Technique: Left: CT. Right: PSMA PET, same axial level, 18F tracer. acquired on Siemens Biograph mCT Flow 20. slice position z = -952 mm. PET matrix 200×200, 4.1 mm in-plane voxel size.
Note: The head region is masked for de-identification.
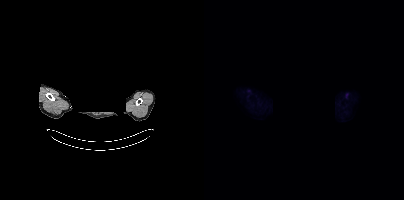
Findings: No PSMA-avid tumor lesions on this slice.